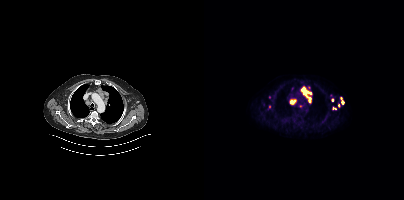
Findings: Coordinates are pixels of the whole 404×200 image, on the PET (right) panel. (showing 9 of 11 foci) PSMA-avid tumor lesion bounding boxes (x1, y1, x2, y2): x1=301 y1=86 x2=312 y2=103 / x1=290 y1=99 x2=296 y2=104 / x1=341 y1=97 x2=344 y2=104. Small PSMA-avid foci (2 to 4 PET voxels across) near (center x, center y): (334, 108) / (269, 97) / (332, 100) / (269, 106) / (338, 105) / (300, 105).
Technique: Two-panel axial: CT | PSMA PET, 18F-PSMA tracer.